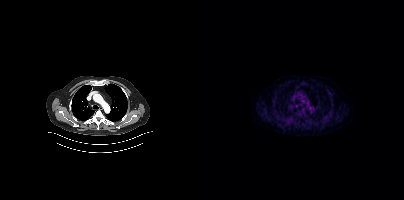
Coordinates are pixels of the whole 404×200 image, on the PET (right) panel. Small PSMA-avid focus (2 to 4 PET voxels across) near (center x, center y): (296, 106).